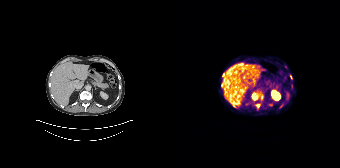
Two-panel axial: CT | PSMA PET, [68Ga]Ga-PSMA-11 tracer. Acquired on Siemens Biograph 64-4R TruePoint. Slice 107 of 195. PET matrix 168×168, 4.1 mm in-plane voxel size. Coordinates are pixels of the whole 340×168 image, on the PET (right) panel. (showing 5 of 6 foci) PSMA-avid tumor lesion bounding boxes (x0,y0,x1,y1): [252,93,257,99]; [221,83,222,87]. Small PSMA-avid foci (2 to 4 PET voxels across) near (center x, center y): (258, 105); (281, 106); (223, 75).